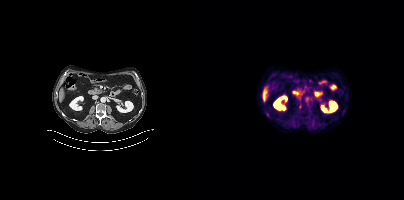
{"modality":"PSMA PET/CT","view":"axial","tracer":"18F","image_size":[404,200],"boxes_on":"pet_panel","coord_format":"x0,y0,x1,y1","partial":true,"lesion_bboxes":[]}